Two-panel axial: CT | PSMA PET, 18F-PSMA tracer. Acquired on Siemens Biograph mCT Flow 20. Slice position z = 56 mm. PET matrix 200×200, 4.1 mm in-plane voxel size.
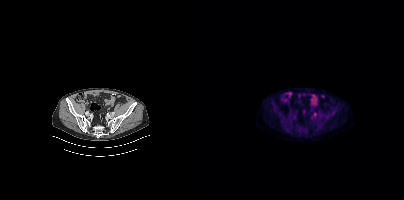
Coordinates are pixels of the whole 404×200 image, on the PET (right) panel. Small PSMA-avid focus (2 to 4 PET voxels across) near (center x, center y): (314, 114).